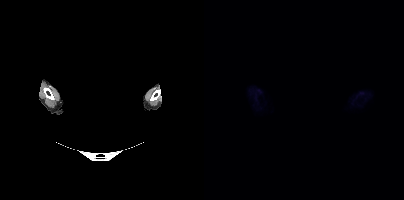
{"modality":"PSMA PET/CT","view":"axial","tracer":"18F","image_size":[404,200],"boxes_on":"pet_panel","coord_format":"x0,y0,x1,y1","redaction":"head region blanked (face removed)","psma_avid_lesions":false}